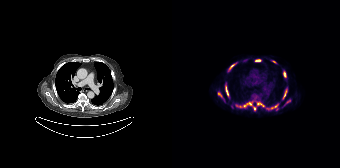
{"modality":"PSMA PET/CT","view":"axial","tracer":"[18F]PSMA-1007","image_size":[340,168],"boxes_on":"pet_panel","coord_format":"x0,y0,x1,y1","partial":true,"lesion_bboxes":[[236,102,252,107],[225,85,228,96],[257,102,264,106],[283,89,287,98],[270,104,278,109],[283,71,286,77],[228,64,234,71],[255,59,260,61]],"small_foci_centers":[[254,108],[219,94],[288,101],[274,61]]}